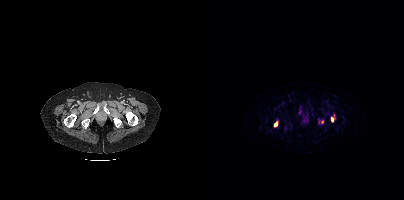
Findings: Coordinates are pixels of the whole 404×200 image, on the PET (right) panel. (showing 3 of 5 foci) PSMA-avid tumor lesion bounding boxes (x1, y1, x2, y2): x1=274 y1=121 x2=277 y2=127 | x1=331 y1=117 x2=333 y2=121. Small PSMA-avid focus (2 to 4 PET voxels across) near (center x, center y): (322, 121).
- Paired axial CT (left) and PSMA PET (right), [68Ga]Ga-PSMA-11 tracer
- acquired on Siemens Biograph mCT Flow 20